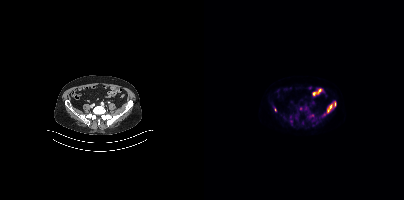
{"modality":"PSMA PET/CT","view":"axial","tracer":"18F","image_size":[404,200],"boxes_on":"pet_panel","coord_format":"x0,y0,x1,y1","partial":true,"lesion_bboxes":[[327,101,336,113]],"small_foci_centers":[[275,109],[311,115],[300,108]]}